Technique: Paired axial CT (left) and PSMA PET (right), [18F]PSMA-1007 tracer. acquired on Siemens Biograph mCT Flow 20. slice position z = -738 mm. PET matrix 200×200, 4.1 mm in-plane voxel size.
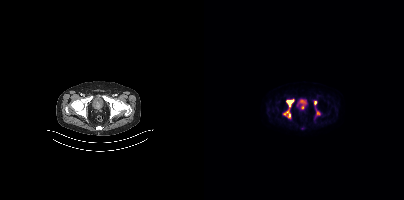
Findings: Coordinates are pixels of the whole 404×200 image, on the PET (right) panel. PSMA-avid tumor lesion bounding boxes (x0, y0)-(x1, y1): (286, 99)-(294, 107) / (283, 109)-(290, 117) / (316, 109)-(320, 115) / (314, 100)-(317, 105). Small PSMA-avid focus (2 to 4 PET voxels across) near (center x, center y): (302, 107).